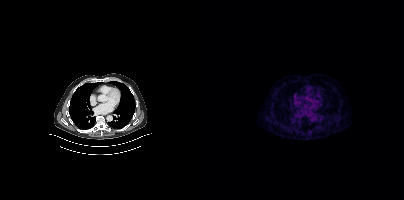
Technique: Left: CT. Right: PSMA PET, same axial level, 68Ga-PSMA tracer. slice position z = -658 mm. PET matrix 200×200, 4.1 mm in-plane voxel size.
Findings: Negative for PSMA-avid disease on this slice.